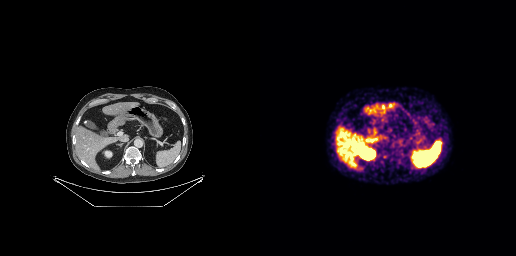
modality: PSMA PET/CT | tracer: 68Ga | view: axial | PET matrix: 256×256
No tumor lesions annotated on this slice.